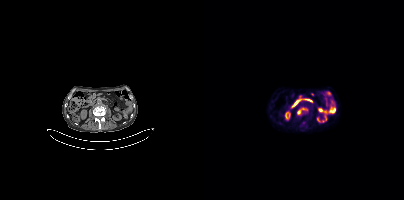
Findings: Coordinates are pixels of the whole 404×200 image, on the PET (right) panel. PSMA-avid tumor lesion bounding box (x1, y1, x2, y2): x1=297 y1=108 x2=307 y2=114.
- Paired axial CT (left) and PSMA PET (right), 18F-PSMA tracer
- acquired on Siemens Biograph mCT Flow 20
- slice 164 of 385
- PET matrix 200×200, 4.1 mm in-plane voxel size